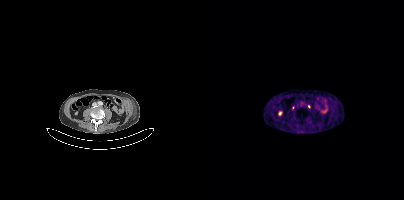
{"modality":"PSMA PET/CT","view":"axial","tracer":"68Ga","image_size":[404,200],"boxes_on":"pet_panel","coord_format":"x0,y0,x1,y1","psma_avid_lesions":false}